- Two-panel axial: CT | PSMA PET, 18F tracer
- slice position z = -231 mm
- PET matrix 200×200, 4.1 mm in-plane voxel size
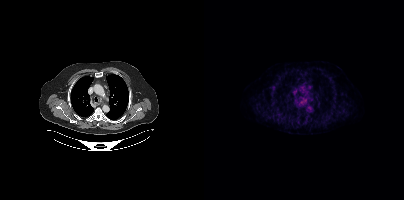
Findings: No tumor lesions annotated on this slice.